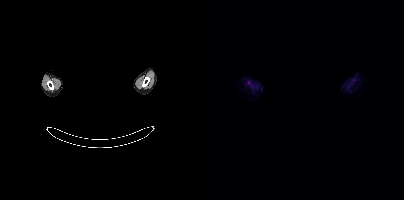
{"modality":"PSMA PET/CT","view":"axial","tracer":"18F-PSMA","image_size":[404,200],"boxes_on":"pet_panel","coord_format":"x0,y0,x1,y1","psma_avid_lesions":false,"de-identification":"facial region redacted"}